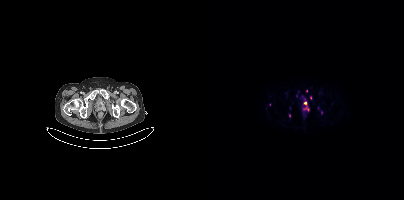
modality: PSMA PET/CT | tracer: 68Ga-PSMA | view: axial
Coordinates are pixels of the whole 404×200 image, on the PET (right) panel. (showing 5 of 6 foci) PSMA-avid tumor lesion bounding box (x0,y0,x1,y1): [303,102,308,110]. Small PSMA-avid foci (2 to 4 PET voxels across) near (center x, center y): (289, 115), (306, 90), (321, 111), (269, 104).